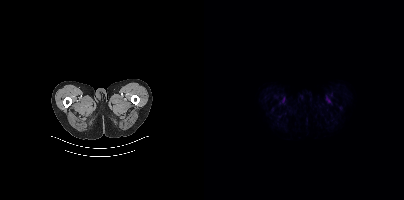
Findings: Negative for PSMA-avid disease on this slice.
Technique: Left: CT. Right: PSMA PET, same axial level, [18F]PSMA-1007 tracer. slice 24 of 442.